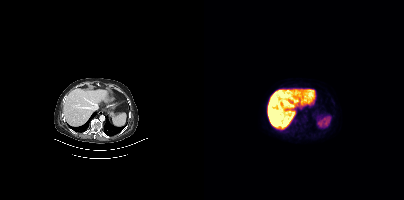
- Left: CT. Right: PSMA PET, same axial level, 18F tracer
- acquired on Siemens Biograph mCT Flow 20
- PET matrix 200×200, 4.1 mm in-plane voxel size
Findings: Negative for PSMA-avid disease on this slice.